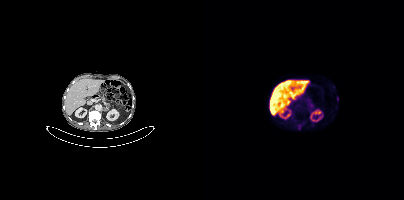
Coordinates are pixels of the whole 404×200 image, on the PET (right) panel. Small PSMA-avid focus (2 to 4 PET voxels across) near (center x, center y): (337, 98).